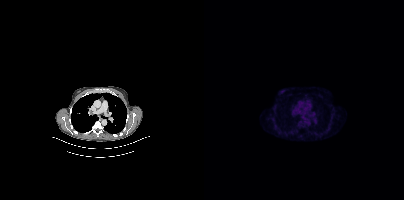
Findings: This slice has no annotated PSMA-avid lesion.
Technique: Two-panel axial: CT | PSMA PET, [18F]PSMA-1007 tracer. slice 311 of 435. PET matrix 200×200, 4.1 mm in-plane voxel size.